Two-panel axial: CT | PSMA PET, [68Ga]Ga-PSMA-11 tracer. Acquired on GE Discovery 690.
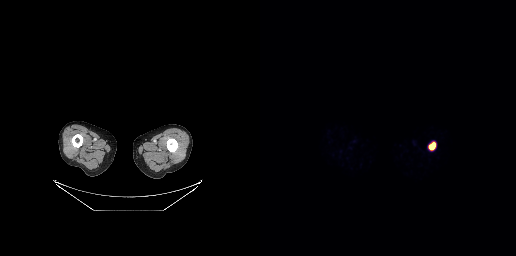
Coordinates are pixels of the whole 516×256 image, on the PET (right) panel. PSMA-avid tumor lesion bounding boxes:
| # | x0 | y0 | x1 | y1 |
|---|---|---|---|---|
| 1 | 429 | 143 | 435 | 149 |